Paired axial CT (left) and PSMA PET (right), 18F tracer. Slice position z = -1403 mm.
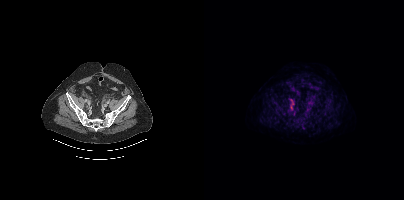
Coordinates are pixels of the whole 404×200 image, on the PET (right) panel. PSMA-avid tumor lesion bounding box (x1, y1, x2, y2): x1=290 y1=99 x2=294 y2=109.